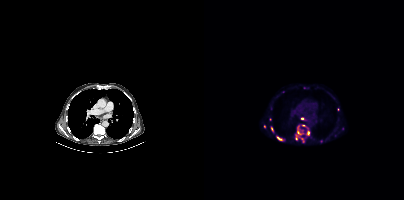
{"modality":"PSMA PET/CT","view":"axial","tracer":"[18F]PSMA-1007","image_size":[404,200],"boxes_on":"pet_panel","coord_format":"x0,y0,x1,y1","partial":true,"lesion_bboxes":[[277,137,282,140],[296,135,297,139],[271,127,273,131]],"small_foci_centers":[[308,132],[301,131],[297,127],[298,133],[303,125],[302,140],[302,118]]}